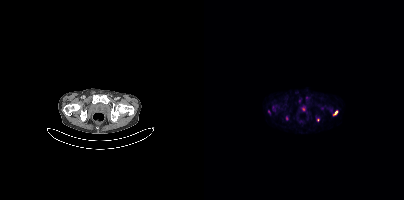
{"modality":"PSMA PET/CT","view":"axial","tracer":"68Ga","image_size":[404,200],"boxes_on":"pet_panel","coord_format":"x0,y0,x1,y1","partial":true,"lesion_bboxes":[],"small_foci_centers":[[335,112]]}